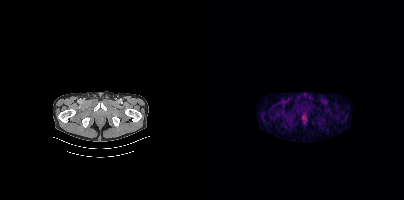
- Left: CT. Right: PSMA PET, same axial level, [18F]PSMA-1007 tracer
- acquired on Siemens Biograph mCT Flow 20
- slice 50 of 448
Findings: This slice has no annotated PSMA-avid lesion.